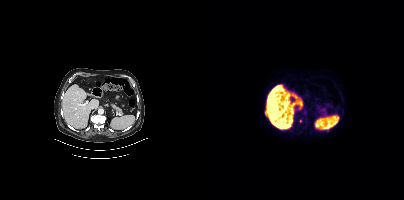
Only PSMA-avid lesion pieces thinner than 2 PET voxels on this slice (not listed).
modality: PSMA PET/CT | tracer: 18F-PSMA | view: axial